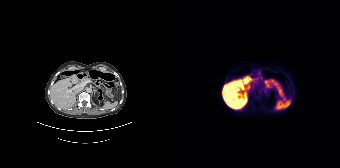
{"modality":"PSMA PET/CT","view":"axial","tracer":"18F","image_size":[340,168],"boxes_on":"pet_panel","coord_format":"x0,y0,x1,y1","psma_avid_lesions":false}